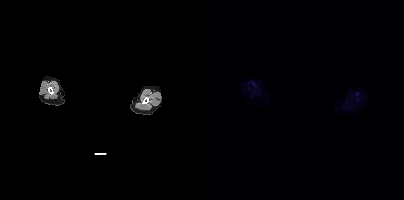
This slice has no annotated PSMA-avid lesion.
modality: PSMA PET/CT | tracer: 18F | view: axial | PET matrix: 200×200 | deidentification: head region blanked (face removed)